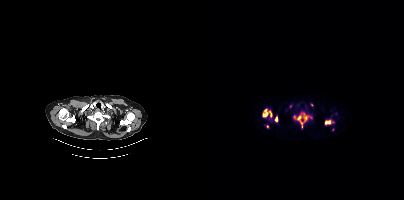
Coordinates are pixels of the whole 404×200 image, on the PET (right) panel. (showing 7 of 9 foci) PSMA-avid tumor lesion bounding boxes (x1, y1, x2, y2): x1=263 y1=109 x2=272 y2=116 | x1=297 y1=115 x2=302 y2=127 | x1=325 y1=120 x2=331 y2=124 | x1=303 y1=113 x2=308 y2=121 | x1=275 y1=117 x2=277 y2=121. Small PSMA-avid foci (2 to 4 PET voxels across) near (center x, center y): (294, 117) | (267, 127).